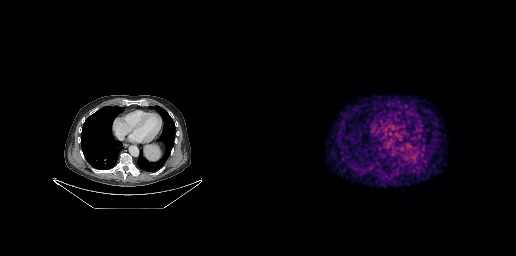
modality: PSMA PET/CT | tracer: 68Ga | view: axial | PET matrix: 256×256
No PSMA-avid tumor lesions on this slice.